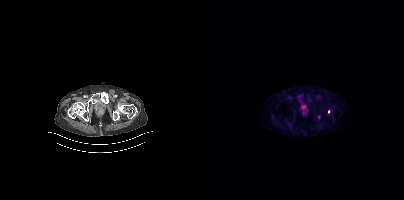
modality: PSMA PET/CT | tracer: [18F]PSMA-1007 | view: axial | PET matrix: 200×200
Coordinates are pixels of the whole 404×200 image, on the PET (right) panel. Small PSMA-avid foci (2 to 4 PET voxels across) near (center x, center y): (319, 117) | (328, 111).